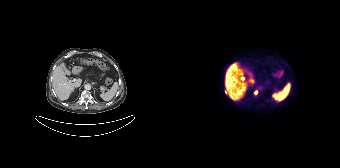
Findings: Coordinates are pixels of the whole 340×168 image, on the PET (right) panel. PSMA-avid tumor lesion bounding box (x0, y0)-(x1, y1): (254, 90)-(257, 94). Small PSMA-avid focus (2 to 4 PET voxels across) near (center x, center y): (225, 91).
Technique: Two-panel axial: CT | PSMA PET, 18F-PSMA tracer. slice position z = -1060 mm. PET matrix 168×168, 4.1 mm in-plane voxel size.